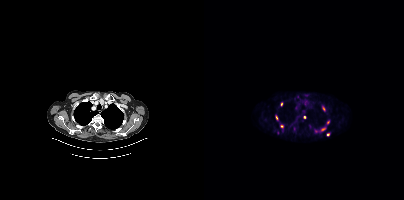
Left: CT. Right: PSMA PET, same axial level, 68Ga tracer. Acquired on Siemens Biograph mCT Flow 20. Coordinates are pixels of the whole 404×200 image, on the PET (right) panel. (showing 9 of 10 foci) Small PSMA-avid foci (2 to 4 PET voxels across) near (center x, center y): (322, 129), (304, 117), (328, 134), (328, 122), (282, 126), (323, 108), (276, 117), (281, 104), (297, 96).